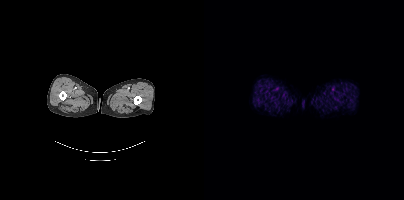
Findings: This slice has no annotated PSMA-avid lesion.
Technique: Paired axial CT (left) and PSMA PET (right), [18F]PSMA-1007 tracer. slice position z = -570 mm.